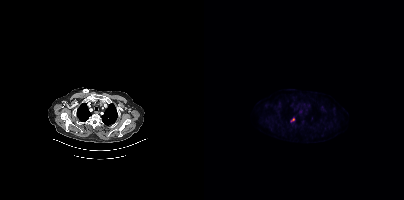
Coordinates are pixels of the whole 404×200 image, on the PET (right) panel. PSMA-avid tumor lesion bounding box (x0, y0)-(x1, y1): (290, 117)-(295, 122).